Technique: Two-panel axial: CT | PSMA PET, 18F-PSMA tracer. acquired on Siemens Biograph mCT Flow 20.
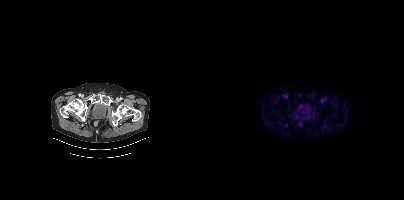
Findings: This slice has no annotated PSMA-avid lesion.